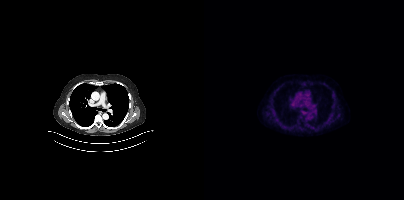
Technique: Left: CT. Right: PSMA PET, same axial level, 18F-PSMA tracer. slice 251 of 356. PET matrix 200×200, 4.1 mm in-plane voxel size.
Findings: This slice has no annotated PSMA-avid lesion.